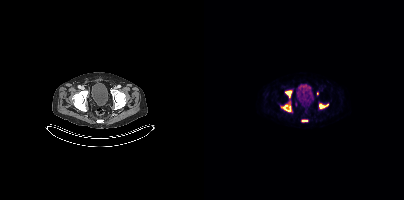
Coordinates are pixels of the whole 404×200 image, on the PET (right) panel. PSMA-avid tumor lesion bounding boxes (x0, y0)-(x1, y1): (281, 104)-(290, 111); (285, 91)-(291, 97); (319, 104)-(328, 108); (302, 120)-(307, 121). Small PSMA-avid focus (2 to 4 PET voxels across) near (center x, center y): (317, 93).